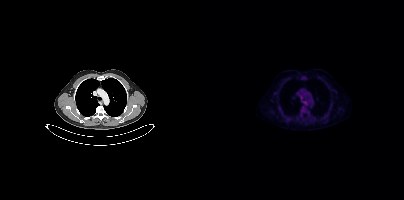
Findings: Coordinates are pixels of the whole 404×200 image, on the PET (right) panel. Small PSMA-avid focus (2 to 4 PET voxels across) near (center x, center y): (274, 92).
Technique: Left: CT. Right: PSMA PET, same axial level, 18F tracer. acquired on Siemens Biograph mCT Flow 20.